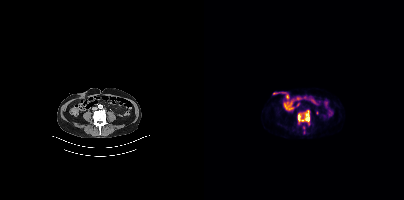
Two-panel axial: CT | PSMA PET, [18F]PSMA-1007 tracer. Coordinates are pixels of the whole 404×200 image, on the PET (right) panel. PSMA-avid tumor lesion bounding box (x0,y0,x1,y1): [298,112,309,122].